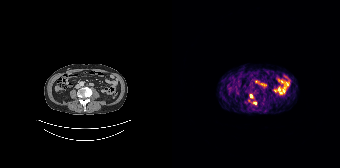
Coordinates are pixels of the whole 340×168 image, on the PET (right) panel. Small PSMA-avid foci (2 to 4 PET voxels across) near (center x, center y): (251, 96); (255, 102).